Two-panel axial: CT | PSMA PET, 18F-PSMA tracer.
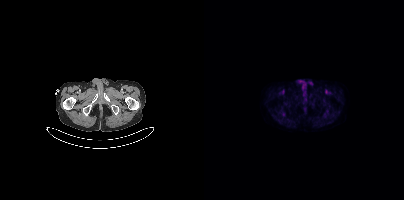
No PSMA-avid tumor lesions on this slice.